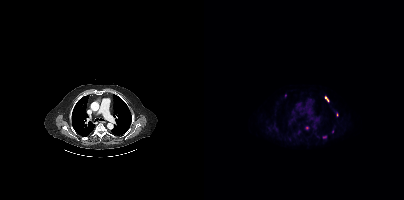
Two-panel axial: CT | PSMA PET, 18F tracer. PET matrix 200×200, 4.1 mm in-plane voxel size. Coordinates are pixels of the whole 404×200 image, on the PET (right) panel. (showing 1 of 3 foci) Small PSMA-avid focus (2 to 4 PET voxels across) near (center x, center y): (307, 127).